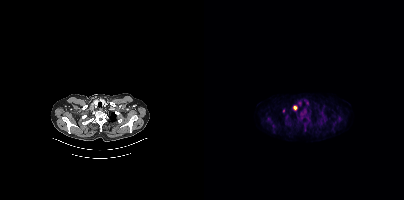
{"modality":"PSMA PET/CT","view":"axial","tracer":"[18F]PSMA-1007","image_size":[404,200],"boxes_on":"pet_panel","coord_format":"x0,y0,x1,y1","lesion_bboxes":[[302,110,306,118],[293,106,297,110]],"small_foci_centers":[[283,110],[286,116]]}